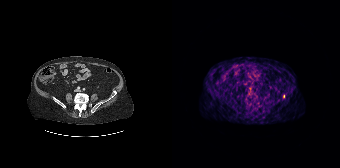
Coordinates are pixels of the whole 340×168 image, on the PET (right) panel. PSMA-avid tumor lesion bounding box (x0,y0,x1,y1): [283,94,284,98].